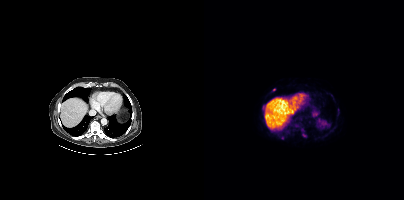
Findings: Coordinates are pixels of the whole 404×200 image, on the PET (right) panel. (showing 4 of 5 foci) PSMA-avid tumor lesion bounding box (x0, y0)-(x1, y1): (302, 134)-(306, 137). Small PSMA-avid foci (2 to 4 PET voxels across) near (center x, center y): (282, 137) / (274, 89) / (302, 129).
Technique: Two-panel axial: CT | PSMA PET, 18F tracer. PET matrix 200×200, 4.1 mm in-plane voxel size.